- Two-panel axial: CT | PSMA PET, [18F]PSMA-1007 tracer
- acquired on Siemens Biograph mCT Flow 20
- slice position z = -610 mm
- PET matrix 200×200, 4.1 mm in-plane voxel size
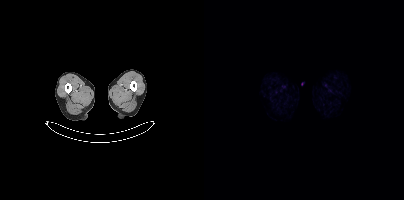
Findings: This slice has no annotated PSMA-avid lesion.